modality: PSMA PET/CT | tracer: [18F]PSMA-1007 | view: axial | PET matrix: 200×200
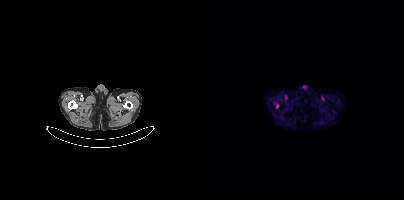
Coordinates are pixels of the whole 404×200 image, on the PET (right) panel. PSMA-avid tumor lesion bounding box (x0,y0,x1,y1): [276,104,278,108].